Two-panel axial: CT | PSMA PET, [18F]PSMA-1007 tracer. Acquired on GE Discovery 690. PET matrix 256×256, 2.7 mm in-plane voxel size.
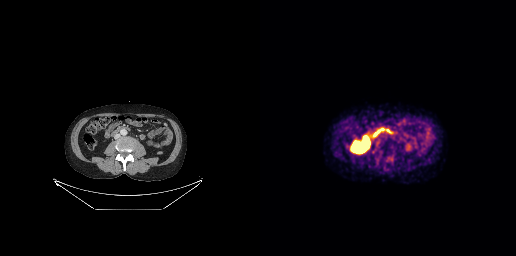
No PSMA-avid tumor lesions on this slice.